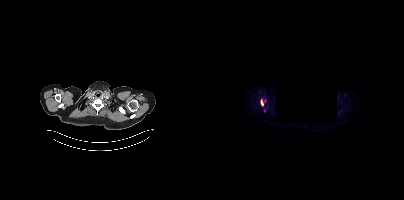
De-identified by setting a rectangular region to black. Left: CT. Right: PSMA PET, same axial level, 18F tracer. Slice 336 of 389. PET matrix 200×200, 4.1 mm in-plane voxel size. Coordinates are pixels of the whole 404×200 image, on the PET (right) panel. (showing 1 of 2 foci) PSMA-avid tumor lesion bounding box (x0,y0,x1,y1): [260,99,265,106].